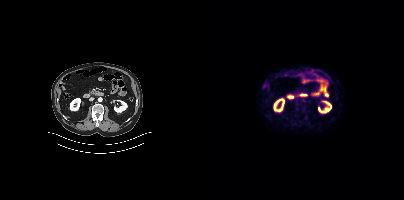
Findings: Only PSMA-avid lesion pieces thinner than 2 PET voxels on this slice (not listed).
- Left: CT. Right: PSMA PET, same axial level, [18F]PSMA-1007 tracer
- acquired on Siemens Biograph mCT Flow 20